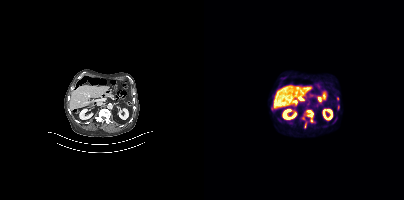
Findings: Coordinates are pixels of the whole 404×200 image, on the PET (right) panel. PSMA-avid tumor lesion bounding boxes (x0,y0,x1,y1): [302,110,313,122] [305,122,306,126]. Small PSMA-avid foci (2 to 4 PET voxels across) near (center x, center y): (308, 103) (338, 107).
Technique: Paired axial CT (left) and PSMA PET (right), 18F-PSMA tracer. slice 164 of 373.